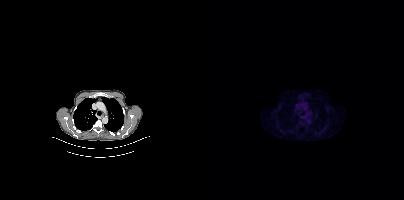
No tumor lesions annotated on this slice.